Technique: Two-panel axial: CT | PSMA PET, 18F-PSMA tracer. slice 151 of 423.
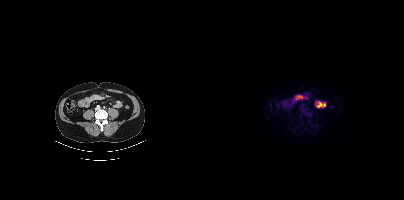
Findings: This slice has no annotated PSMA-avid lesion.